- Two-panel axial: CT | PSMA PET, 68Ga tracer
- acquired on GE Discovery 690
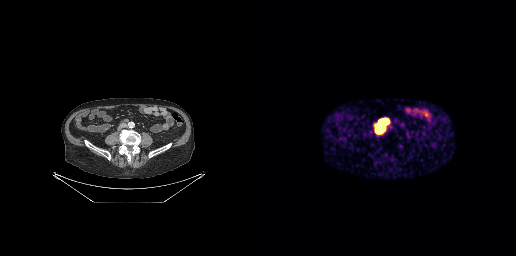
Findings: Coordinates are pixels of the whole 516×256 image, on the PET (right) panel. PSMA-avid tumor lesion bounding boxes (x1, y1, x2, y2): x1=376 y1=126 x2=384 y2=132 | x1=379 y1=120 x2=387 y2=124.